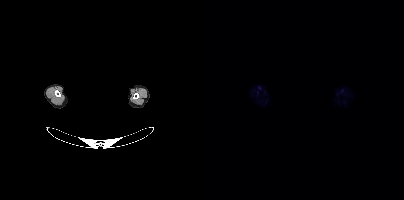
{"modality":"PSMA PET/CT","view":"axial","tracer":"[18F]PSMA-1007","image_size":[404,200],"boxes_on":"pet_panel","coord_format":"x0,y0,x1,y1","de-identification":"head region blacked out before release","psma_avid_lesions":false}